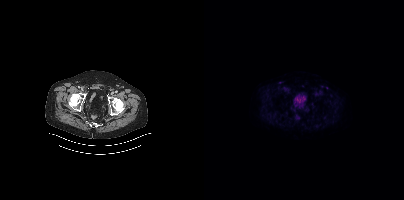
This slice has no annotated PSMA-avid lesion.